Left: CT. Right: PSMA PET, same axial level, 18F-PSMA tracer. Slice position z = -644 mm.
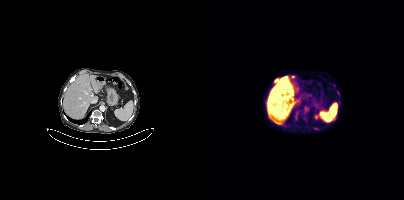
Coordinates are pixels of the whole 404×200 image, on the PET (right) panel. (showing 2 of 3 foci) PSMA-avid tumor lesion bounding box (x0,y0,x1,y1): [274,78,278,82]. Small PSMA-avid focus (2 to 4 PET voxels across) near (center x, center y): (296, 113).